- Paired axial CT (left) and PSMA PET (right), [18F]PSMA-1007 tracer
- acquired on Siemens Biograph mCT Flow 20
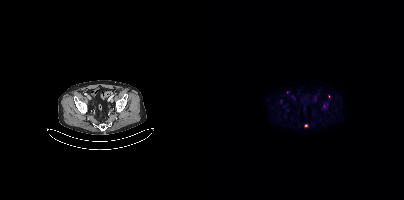
Findings: Coordinates are pixels of the whole 404×200 image, on the PET (right) panel. (showing 4 of 5 foci) PSMA-avid tumor lesion bounding box (x0, y0)-(x1, y1): (280, 99)-(282, 103). Small PSMA-avid foci (2 to 4 PET voxels across) near (center x, center y): (306, 125) | (287, 92) | (328, 96).